modality: PSMA PET/CT | tracer: 18F-PSMA | view: axial
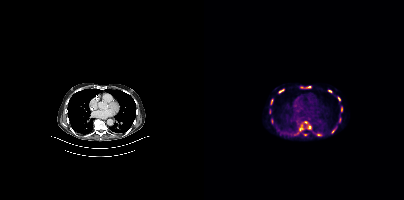
Coordinates are pixels of the whole 404×200 image, on the PET (right) panel. (showing 12 of 15 foci) PSMA-avid tumor lesion bounding boxes (x0,y0,x1,y1): [300,86,311,88]; [303,121,311,129]; [299,124,303,131]; [278,89,284,93]; [337,97,340,101]; [270,99,273,104]; [328,90,332,92]; [341,107,342,111]; [339,118,340,122]; [332,129,334,133]. Small PSMA-avid foci (2 to 4 PET voxels across) near (center x, center y): (305, 134); (318, 134).